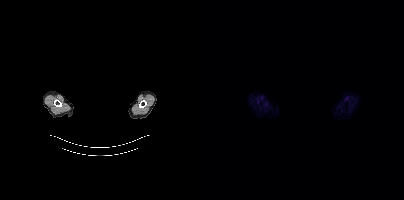
{"image_size":[404,200],"boxes_on":"pet_panel","coord_format":"x0,y0,x1,y1","psma_avid_lesions":false,"modality":"PSMA PET/CT","view":"axial","tracer":"18F-PSMA","de-identification":"privacy mask over head"}